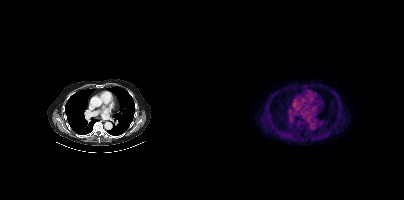
Findings: No tumor lesions annotated on this slice.
- Paired axial CT (left) and PSMA PET (right), [18F]PSMA-1007 tracer